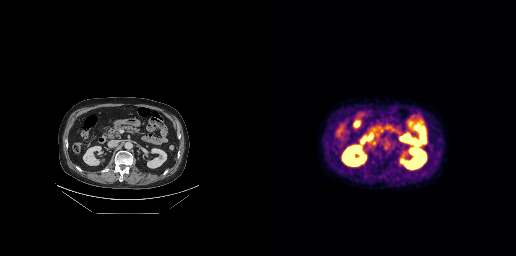
modality: PSMA PET/CT | tracer: 18F | view: axial | PET matrix: 256×256
Negative for PSMA-avid disease on this slice.